Technique: Left: CT. Right: PSMA PET, same axial level, [18F]PSMA-1007 tracer. PET matrix 200×200, 4.1 mm in-plane voxel size.
Note: An anonymization step blacked out a rectangle over the head in this scan.
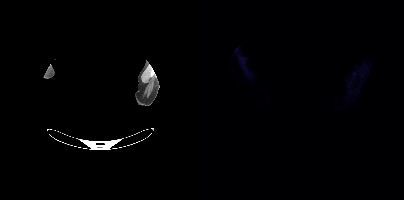
Findings: No tumor lesions annotated on this slice.